Technique: Paired axial CT (left) and PSMA PET (right), 18F tracer. acquired on GE Discovery 690. slice 181 of 263.
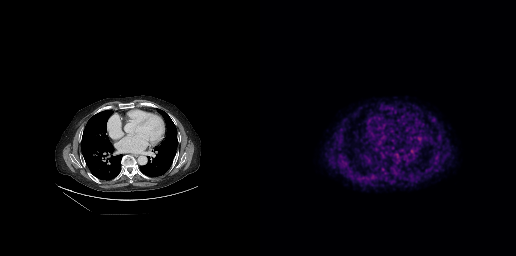
Findings: Coordinates are pixels of the whole 516×256 image, on the PET (right) panel. PSMA-avid tumor lesion bounding box (x1, y1, x2, y2): x1=370 y1=173 x2=378 y2=180.